Technique: Two-panel axial: CT | PSMA PET, 18F tracer. acquired on Siemens Biograph mCT Flow 20.
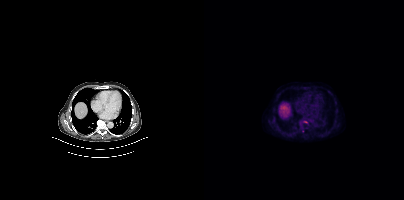
Findings: Only PSMA-avid lesion pieces thinner than 2 PET voxels on this slice (not listed).